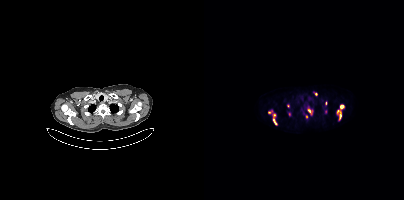
Coordinates are pixels of the whole 404×200 image, on the PET (right) panel. (showing 11 of 13 foci) PSMA-avid tumor lesion bounding boxes (x0, y0)-(x1, y1): (307, 110)-(312, 115) / (339, 113)-(341, 119) / (273, 113)-(275, 117) / (273, 119)-(276, 124). Small PSMA-avid foci (2 to 4 PET voxels across) near (center x, center y): (341, 106) / (289, 113) / (306, 116) / (288, 106) / (269, 112) / (337, 112) / (315, 93).